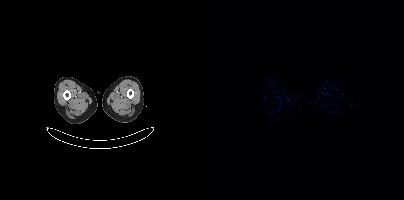
Two-panel axial: CT | PSMA PET, [68Ga]Ga-PSMA-11 tracer. Slice position z = -1623 mm. PET matrix 200×200, 4.1 mm in-plane voxel size. Negative for PSMA-avid disease on this slice.